Two-panel axial: CT | PSMA PET, 18F-PSMA tracer. Slice 363 of 397. Any black rectangle over the head is a privacy mask, not anatomy.
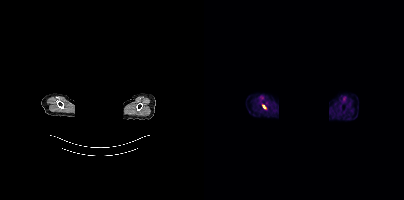
Coordinates are pixels of the whole 404×200 image, on the PET (right) panel. Small PSMA-avid focus (2 to 4 PET voxels across) near (center x, center y): (264, 106).